Two-panel axial: CT | PSMA PET, 18F-PSMA tracer. Acquired on Siemens Biograph mCT Flow 20. Slice 170 of 444. PET matrix 200×200, 4.1 mm in-plane voxel size.
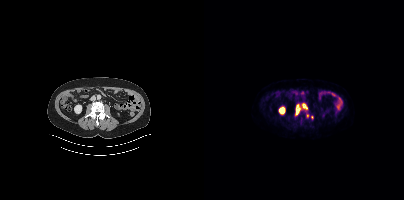
Coordinates are pixels of the whole 404×200 image, on the PET (right) panel. (showing 2 of 3 foci) PSMA-avid tumor lesion bounding boxes (x1, y1, x2, y2): x1=296 y1=105 x2=299 y2=114 | x1=303 y1=104 x2=307 y2=108.